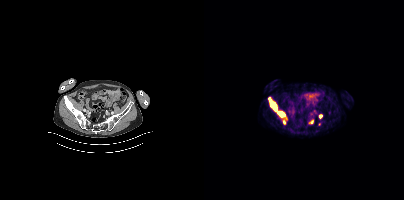
{"modality":"PSMA PET/CT","view":"axial","tracer":"[18F]PSMA-1007","image_size":[404,200],"boxes_on":"pet_panel","coord_format":"x0,y0,x1,y1","lesion_bboxes":[[268,97,287,123]],"small_foci_centers":[[320,116],[312,122]]}